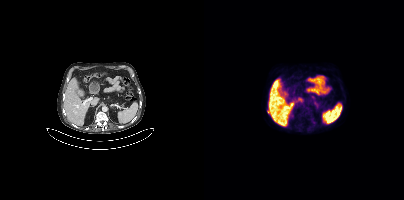
modality: PSMA PET/CT | tracer: 18F-PSMA | view: axial
Coordinates are pixels of the whole 404×200 image, on the PET (right) panel. Small PSMA-avid focus (2 to 4 PET voxels across) near (center x, center y): (268, 111).